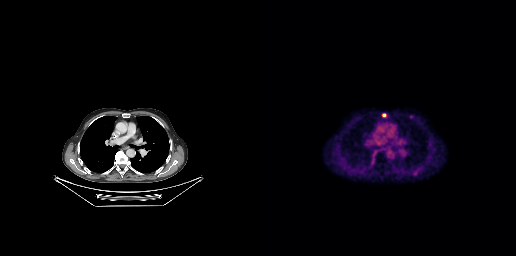
Coordinates are pixels of the whole 516×256 image, on the PET (right) panel. Small PSMA-avid focus (2 to 4 PET voxels across) near (center x, center y): (383, 115).